modality: PSMA PET/CT | tracer: 68Ga-PSMA | view: axial
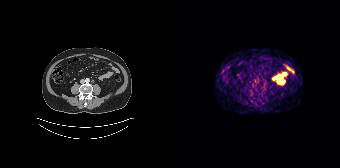
No tumor lesions annotated on this slice.